Paired axial CT (left) and PSMA PET (right), [18F]PSMA-1007 tracer. Slice 215 of 263. PET matrix 256×256, 2.7 mm in-plane voxel size.
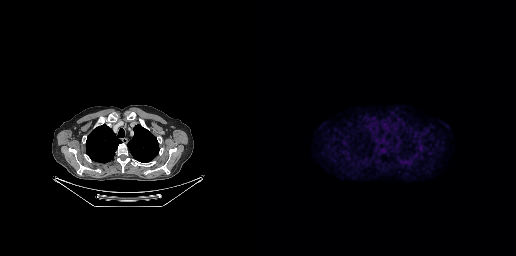
Negative for PSMA-avid disease on this slice.